An anonymization step blacked out a rectangle over the head in this scan. Two-panel axial: CT | PSMA PET, [18F]PSMA-1007 tracer. Acquired on Siemens Biograph mCT Flow 20.
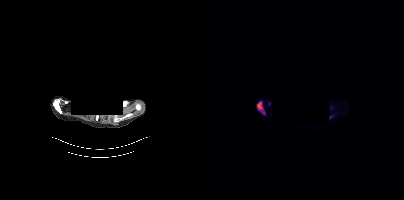
Coordinates are pixels of the whole 404×200 image, on the PET (right) panel. PSMA-avid tumor lesion bounding boxes (partial; 1 more focus not listed):
| # | x0 | y0 | x1 | y1 |
|---|---|---|---|---|
| 1 | 257 | 101 | 264 | 114 |
Small PSMA-avid focus (2 to 4 PET voxels across) near (center x, center y): (269, 103).